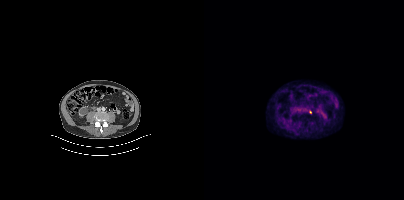
modality: PSMA PET/CT | tracer: 18F-PSMA | view: axial | PET matrix: 200×200
Coordinates are pixels of the whole 404×200 image, on the PET (right) panel. Small PSMA-avid focus (2 to 4 PET voxels across) near (center x, center y): (310, 111).